- Two-panel axial: CT | PSMA PET, [18F]PSMA-1007 tracer
- acquired on Siemens Biograph 64-4R TruePoint
- slice position z = -1150 mm
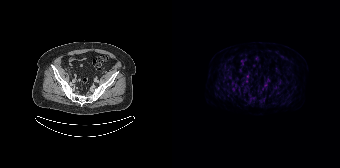
Findings: Coordinates are pixels of the whole 340×168 image, on the PET (right) panel. Small PSMA-avid focus (2 to 4 PET voxels across) near (center x, center y): (247, 76).